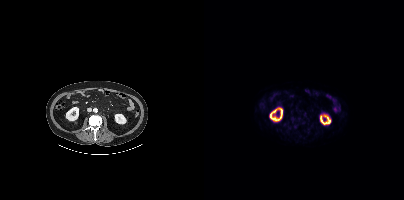
{"modality":"PSMA PET/CT","view":"axial","tracer":"18F","image_size":[404,200],"boxes_on":"pet_panel","coord_format":"x0,y0,x1,y1","psma_avid_lesions":false}